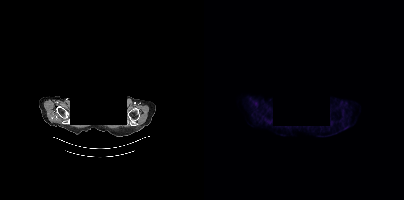
{"modality":"PSMA PET/CT","view":"axial","tracer":"18F-PSMA","image_size":[404,200],"boxes_on":"pet_panel","coord_format":"x0,y0,x1,y1","redaction":"facial region redacted","psma_avid_lesions":false}